Left: CT. Right: PSMA PET, same axial level, 18F-PSMA tracer. Acquired on Siemens Biograph mCT Flow 20.
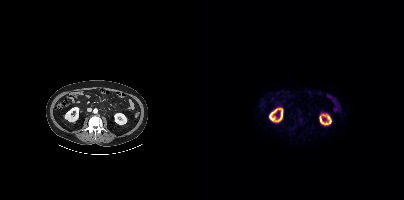
No tumor lesions annotated on this slice.